Paired axial CT (left) and PSMA PET (right), 18F-PSMA tracer. Slice position z = 4 mm. Privacy masking over the head, with the pixels inside a rectangle set to black.
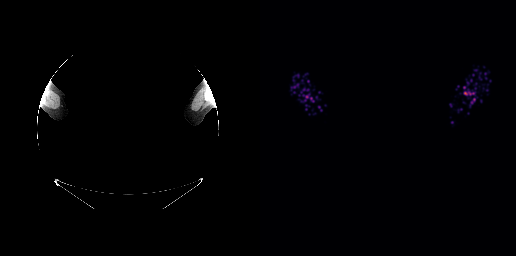
Negative for PSMA-avid disease on this slice.